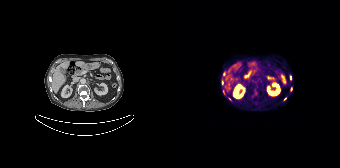
modality: PSMA PET/CT | tracer: [68Ga]Ga-PSMA-11 | view: axial
Coordinates are pixels of the whole 340×168 image, on the PET (right) panel. (showing 5 of 6 foci) PSMA-avid tumor lesion bounding box (x1, y1, x2, y2): x1=221 y1=79 x2=223 y2=83. Small PSMA-avid foci (2 to 4 PET voxels across) near (center x, center y): (285, 98) / (230, 99) / (223, 91) / (290, 78).